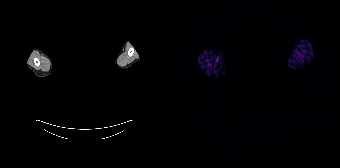
redaction: facial region redacted | modality: PSMA PET/CT | tracer: 68Ga | view: axial | PET matrix: 168×168
No tumor lesions annotated on this slice.